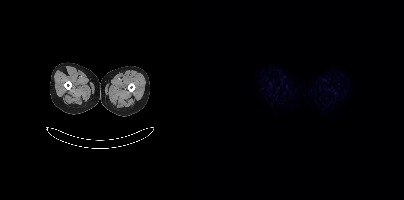
No tumor lesions annotated on this slice. Two-panel axial: CT | PSMA PET, 18F-PSMA tracer. Acquired on Siemens Biograph mCT Flow 20.